The head region is masked for de-identification.
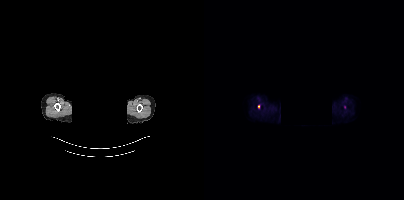
Only PSMA-avid lesion pieces thinner than 2 PET voxels on this slice (not listed).